modality: PSMA PET/CT | tracer: 18F-PSMA | view: axial
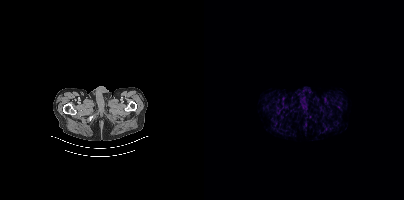
No tumor lesions annotated on this slice.